Two-panel axial: CT | PSMA PET, 18F tracer. Acquired on Siemens Biograph mCT Flow 20. Slice 84 of 405.
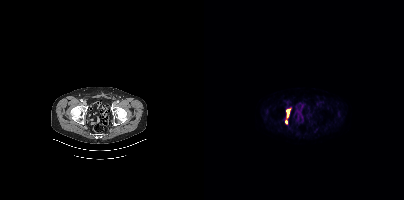
Coordinates are pixels of the whole 404×200 image, on the PET (right) panel. PSMA-avid tumor lesion bounding boxes:
| # | x0 | y0 | x1 | y1 |
|---|---|---|---|---|
| 1 | 286 | 109 | 289 | 118 |
Small PSMA-avid focus (2 to 4 PET voxels across) near (center x, center y): (286, 121).